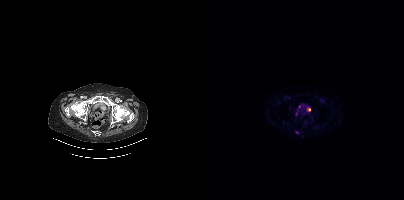
Coordinates are pixels of the whole 404×200 image, on the PET (right) panel. PSMA-avid tumor lesion bounding boxes (partial; 1 more focus not listed):
| # | x0 | y0 | x1 | y1 |
|---|---|---|---|---|
| 1 | 307 | 107 | 310 | 111 |
Small PSMA-avid foci (2 to 4 PET voxels across) near (center x, center y): (296, 114); (299, 106).
Paired axial CT (left) and PSMA PET (right), 18F-PSMA tracer. Slice position z = -930 mm.